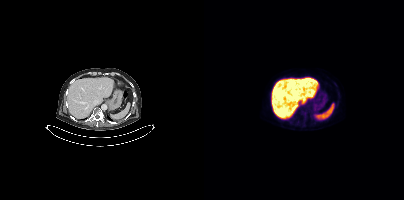
Negative for PSMA-avid disease on this slice. Left: CT. Right: PSMA PET, same axial level, [18F]PSMA-1007 tracer. PET matrix 200×200, 4.1 mm in-plane voxel size.